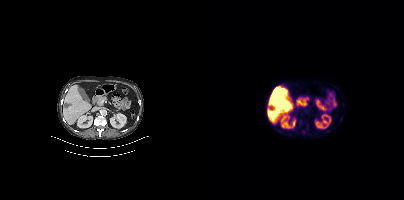
Coordinates are pixels of the whole 404×200 image, on the PET (right) panel. Small PSMA-avid focus (2 to 4 PET voxels across) near (center x, center y): (343, 104).